Technique: Paired axial CT (left) and PSMA PET (right), [18F]PSMA-1007 tracer. acquired on Siemens Biograph mCT Flow 20. slice position z = -1636 mm.
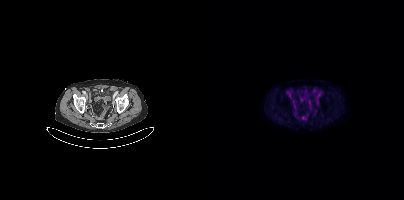
Findings: No tumor lesions annotated on this slice.